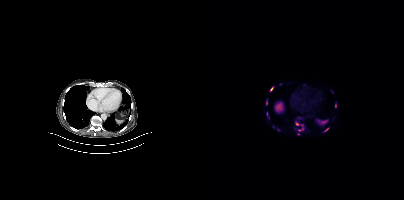
modality: PSMA PET/CT | tracer: 18F-PSMA | view: axial
Coordinates are pixels of the whole 404×200 image, on the PET (right) panel. (showing 8 of 9 foci) PSMA-avid tumor lesion bounding boxes (x0,y0,x1,y1): [298,128,303,131]; [295,122,299,125]; [324,128,328,131]; [266,100,267,104]. Small PSMA-avid foci (2 to 4 PET voxels across) near (center x, center y): (271, 88); (302, 125); (298, 134); (335, 105).